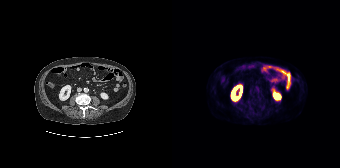
Negative for PSMA-avid disease on this slice.